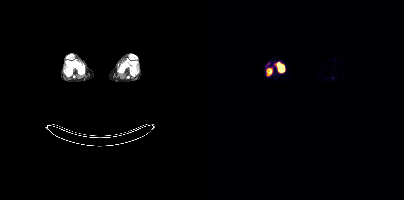
Coordinates are pixels of the whole 404×200 image, on the PET (right) panel. PSMA-avid tumor lesion bounding boxes (x1, y1, x2, y2): x1=277 y1=62 x2=284 y2=72; x1=267 y1=69 x2=271 y2=75.
modality: PSMA PET/CT | tracer: 18F | view: axial | PET matrix: 200×200